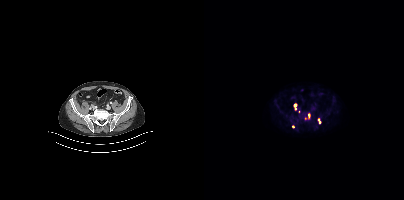
- Two-panel axial: CT | PSMA PET, 18F tracer
- slice position z = -1324 mm
Findings: Coordinates are pixels of the whole 404×200 image, on the PET (right) panel. (showing 3 of 5 foci) PSMA-avid tumor lesion bounding box (x0,y0,x1,y1): [294,104,296,109]. Small PSMA-avid foci (2 to 4 PET voxels across) near (center x, center y): (308, 115); (319, 121).